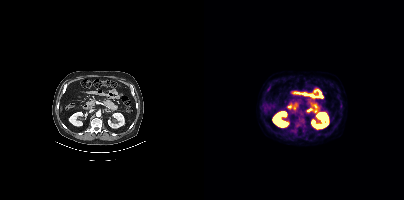
Coordinates are pixels of the whole 404×200 image, on the PET (right) panel. Small PSMA-avid focus (2 to 4 PET voxels across) near (center x, center y): (298, 125).